Left: CT. Right: PSMA PET, same axial level, 18F-PSMA tracer. Acquired on Siemens Biograph mCT Flow 20. Slice 230 of 423. PET matrix 200×200, 4.1 mm in-plane voxel size.
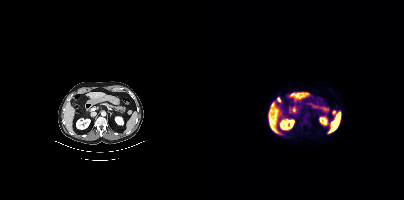
Coordinates are pixels of the whole 404×200 image, on the PET (right) panel. PSMA-avid tumor lesion bounding boxes:
| # | x0 | y0 | x1 | y1 |
|---|---|---|---|---|
| 1 | 332 | 110 | 336 | 114 |